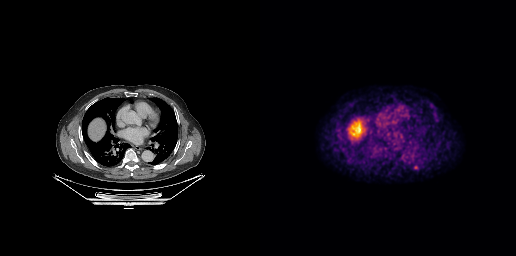
Only PSMA-avid lesion pieces thinner than 2 PET voxels on this slice (not listed).